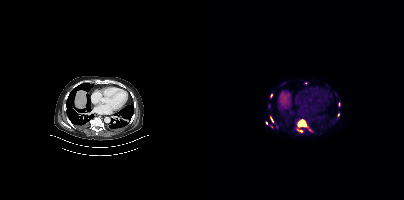
Coordinates are pixels of the whole 404×200 image, on the PET (right) panel. (showing 7 of 8 foci) PSMA-avid tumor lesion bounding boxes (x0,y0,x1,y1): [296,119,312,132] [270,116,273,121] [338,102,340,106]. Small PSMA-avid foci (2 to 4 PET voxels across) near (center x, center y): (271, 95) (338, 114) (266, 122) (271, 126).